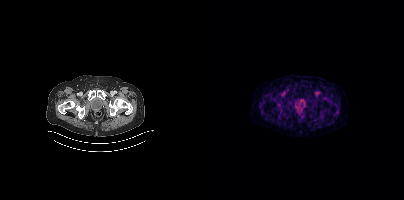
Negative for PSMA-avid disease on this slice.